A rectangular block over the head has been blanked out for de-identification. Left: CT. Right: PSMA PET, same axial level, 18F tracer. Acquired on Siemens Biograph mCT Flow 20. PET matrix 200×200, 4.1 mm in-plane voxel size.
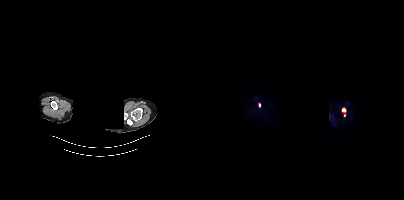
Coordinates are pixels of the whole 404×200 image, on the PET (right) panel. PSMA-avid tumor lesion bounding boxes:
| # | x0 | y0 | x1 | y1 |
|---|---|---|---|---|
| 1 | 342 | 108 | 346 | 112 |
| 2 | 258 | 103 | 260 | 107 |
Small PSMA-avid focus (2 to 4 PET voxels across) near (center x, center y): (344, 115).